Technique: Two-panel axial: CT | PSMA PET, 18F tracer. slice position z = 1296 mm. PET matrix 200×200, 4.1 mm in-plane voxel size.
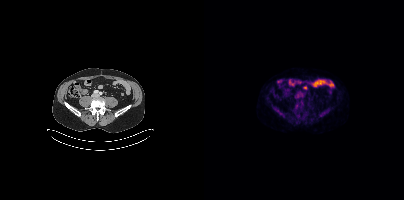
Findings: This slice has no annotated PSMA-avid lesion.